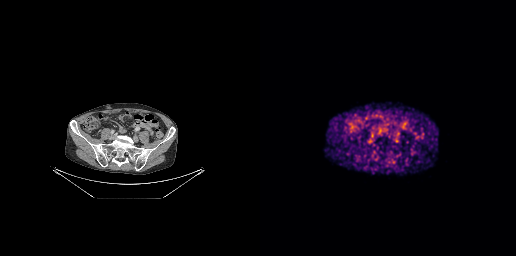
Paired axial CT (left) and PSMA PET (right), [68Ga]Ga-PSMA-11 tracer. Slice 115 of 299. This slice has no annotated PSMA-avid lesion.